- Left: CT. Right: PSMA PET, same axial level, [68Ga]Ga-PSMA-11 tracer
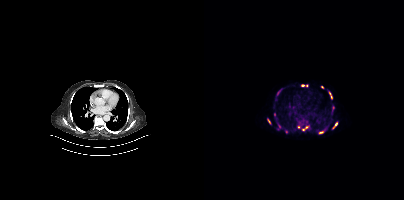
Findings: Coordinates are pixels of the whole 404×200 image, on the PET (right) panel. (showing 11 of 12 foci) PSMA-avid tumor lesion bounding boxes (x0, y0)-(x1, y1): (332, 122)-(337, 128); (329, 91)-(332, 97); (302, 126)-(308, 130); (267, 119)-(270, 123); (319, 131)-(323, 133); (278, 124)-(281, 128). Small PSMA-avid foci (2 to 4 PET voxels across) near (center x, center y): (303, 85); (279, 91); (301, 124); (322, 87); (298, 126).